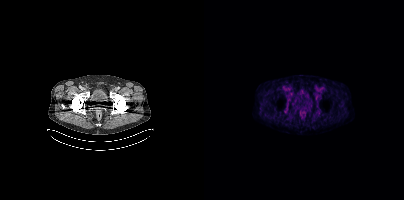
{"modality":"PSMA PET/CT","view":"axial","tracer":"[18F]PSMA-1007","image_size":[404,200],"boxes_on":"pet_panel","coord_format":"x0,y0,x1,y1","psma_avid_lesions":false}